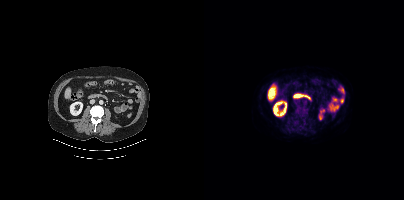
This slice has no annotated PSMA-avid lesion. Two-panel axial: CT | PSMA PET, 18F-PSMA tracer. PET matrix 200×200, 4.1 mm in-plane voxel size.